Left: CT. Right: PSMA PET, same axial level, 18F tracer. Acquired on Siemens Biograph mCT Flow 20. Slice position z = -493 mm.
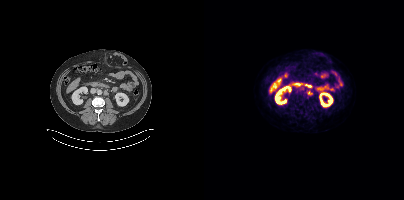
Coordinates are pixels of the whole 404×200 image, on the PET (right) panel. PSMA-avid tumor lesion bounding boxes:
| # | x0 | y0 | x1 | y1 |
|---|---|---|---|---|
| 1 | 307 | 89 | 312 | 94 |
Small PSMA-avid focus (2 to 4 PET voxels across) near (center x, center y): (307, 98).